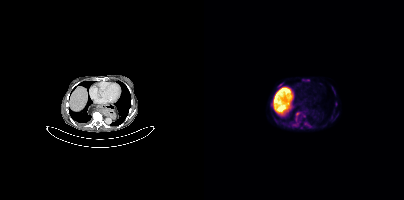
Coordinates are pixels of the whole 404×200 image, on the PET (right) panel. (showing 4 of 7 foci) PSMA-avid tumor lesion bounding box (x0,y0,x1,y1): [296,112,299,121]. Small PSMA-avid foci (2 to 4 PET voxels across) near (center x, center y): (294, 124); (304, 115); (305, 123). Left: CT. Right: PSMA PET, same axial level, 18F-PSMA tracer. Slice position z = -670 mm. PET matrix 200×200, 4.1 mm in-plane voxel size.